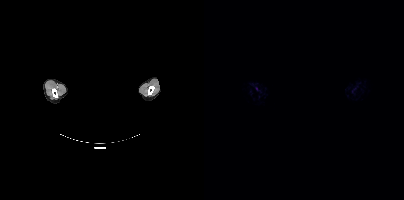
{"image_size":[404,200],"boxes_on":"pet_panel","coord_format":"x0,y0,x1,y1","psma_avid_lesions":false,"modality":"PSMA PET/CT","view":"axial","tracer":"18F-PSMA","deidentification":"rectangular block over head set to black"}